Two-panel axial: CT | PSMA PET, [18F]PSMA-1007 tracer. PET matrix 200×200, 4.1 mm in-plane voxel size.
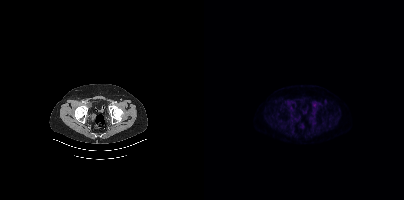
No PSMA-avid tumor lesions on this slice.